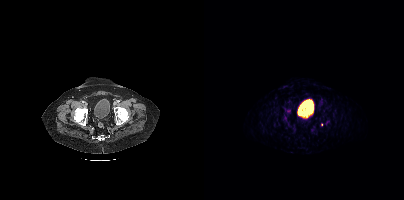
Two-panel axial: CT | PSMA PET, [68Ga]Ga-PSMA-11 tracer. Slice 89 of 444. PET matrix 200×200, 4.1 mm in-plane voxel size. Coordinates are pixels of the whole 404×200 image, on the PET (right) panel. Small PSMA-avid foci (2 to 4 PET voxels across) near (center x, center y): (327, 122); (322, 123).